Technique: Two-panel axial: CT | PSMA PET, [18F]PSMA-1007 tracer. acquired on Siemens Biograph mCT Flow 20.
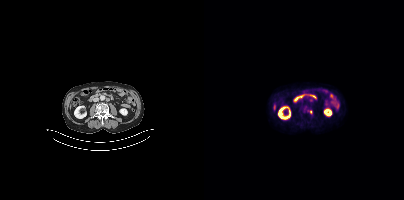
Findings: Coordinates are pixels of the whole 404×200 image, on the PET (right) panel. Small PSMA-avid focus (2 to 4 PET voxels across) near (center x, center y): (310, 111).